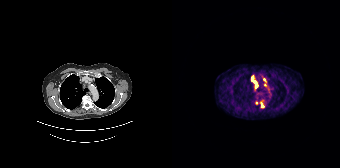
Coordinates are pixels of the whole 340×168 image, on the PET (right) panel. (showing 5 of 6 foci) PSMA-avid tumor lesion bounding boxes (x0, y0)-(x1, y1): (251, 76)-(258, 87) / (261, 102)-(263, 107). Small PSMA-avid foci (2 to 4 PET voxels across) near (center x, center y): (264, 79) / (265, 84) / (256, 102). Paired axial CT (left) and PSMA PET (right), 68Ga tracer. Slice 131 of 165.